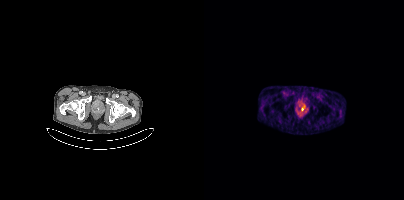
Technique: Left: CT. Right: PSMA PET, same axial level, 68Ga tracer. PET matrix 200×200, 4.1 mm in-plane voxel size.
Findings: No tumor lesions annotated on this slice.